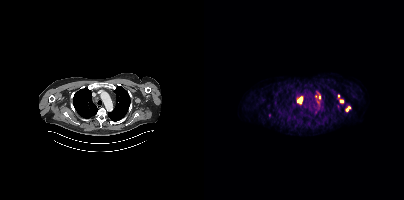
{"modality":"PSMA PET/CT","view":"axial","tracer":"68Ga-PSMA","image_size":[404,200],"boxes_on":"pet_panel","coord_format":"x0,y0,x1,y1","partial":true,"lesion_bboxes":[[297,97,302,103]],"small_foci_centers":[[347,108],[341,101],[269,115],[338,96],[319,97]]}